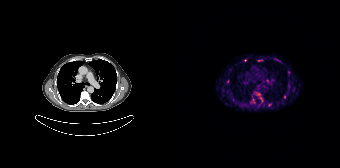
{"image_size":[340,168],"boxes_on":"pet_panel","coord_format":"x0,y0,x1,y1","partial":true,"lesion_bboxes":[[288,81,290,89],[274,59,280,61]],"small_foci_centers":[[245,60],[227,81]],"modality":"PSMA PET/CT","view":"axial","tracer":"[68Ga]Ga-PSMA-11"}